Paired axial CT (left) and PSMA PET (right), 18F-PSMA tracer.
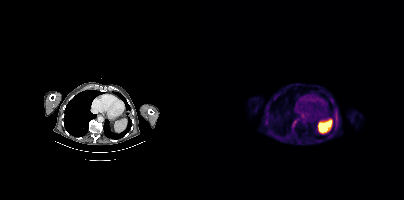
Coordinates are pixels of the whole 404×200 image, on the PET (right) panel. Small PSMA-avid focus (2 to 4 PET voxels across) near (center x, center y): (295, 121).